Left: CT. Right: PSMA PET, same axial level, 18F-PSMA tracer.
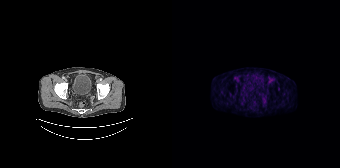
No PSMA-avid tumor lesions on this slice.